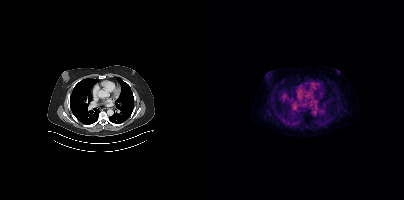
This slice has no annotated PSMA-avid lesion. Paired axial CT (left) and PSMA PET (right), [18F]PSMA-1007 tracer. PET matrix 200×200, 4.1 mm in-plane voxel size.